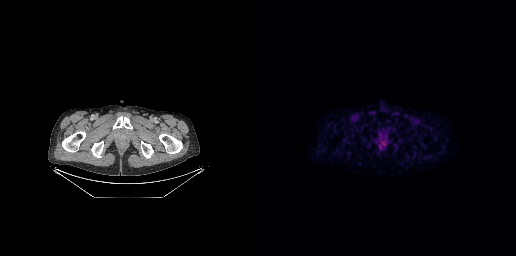
Coordinates are pixels of the whole 516×256 image, on the PET (right) panel. Small PSMA-avid focus (2 to 4 PET voxels across) near (center x, center y): (383, 143).